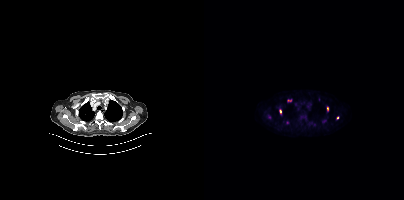
Coordinates are pixels of the whole 404×200 image, on the PET (right) panel. Small PSMA-avid foci (2 to 4 PET voxels across) near (center x, center y): (289, 100) | (327, 108) | (280, 111) | (337, 117) | (287, 122). Two-panel axial: CT | PSMA PET, 18F-PSMA tracer. PET matrix 200×200, 4.1 mm in-plane voxel size.